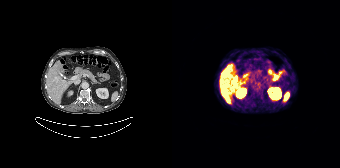
Coordinates are pixels of the whole 340×168 image, on the PET (right) panel. PSMA-avid tumor lesion bounding boxes (x0, y0)-(x1, y1): (221, 70)-(225, 75) / (226, 65)-(230, 69). Small PSMA-avid focus (2 to 4 PET voxels across) near (center x, center y): (227, 94).